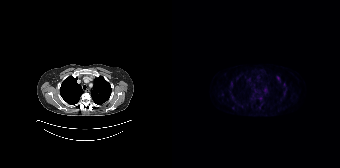
Two-panel axial: CT | PSMA PET, 18F-PSMA tracer. Slice position z = -644 mm. Coordinates are pixels of the whole 340×168 image, on the PET (right) panel. Small PSMA-avid foci (2 to 4 PET voxels across) near (center x, center y): (278, 77) (222, 94) (260, 97).